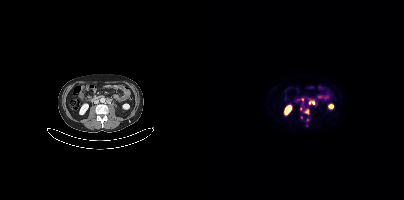
Coordinates are pixels of the whole 404×200 image, on the PET (right) panel. (showing 4 of 6 foci) PSMA-avid tumor lesion bounding box (x1, y1, x2, y2): x1=309 y1=100 x2=314 y2=103. Small PSMA-avid foci (2 to 4 PET voxels across) near (center x, center y): (306, 111); (301, 117); (307, 119).